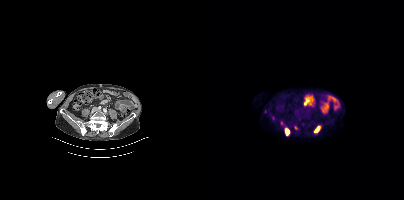
{"modality":"PSMA PET/CT","view":"axial","tracer":"[18F]PSMA-1007","image_size":[404,200],"boxes_on":"pet_panel","coord_format":"x0,y0,x1,y1","partial":true,"lesion_bboxes":[[314,125,320,133],[285,128,289,135]],"small_foci_centers":[[295,128]]}